- Two-panel axial: CT | PSMA PET, 18F tracer
- acquired on Siemens Biograph mCT Flow 20
- slice position z = -933 mm
- PET matrix 200×200, 4.1 mm in-plane voxel size
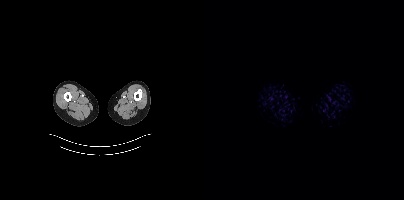
Findings: Negative for PSMA-avid disease on this slice.